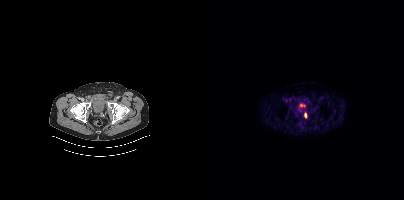
Coordinates are pixels of the whole 404×200 image, on the PET (right) panel. PSMA-avid tumor lesion bounding box (x0, y0)-(x1, y1): (304, 113)-(306, 117).